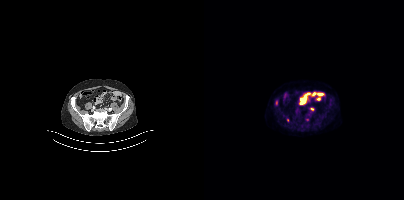
Left: CT. Right: PSMA PET, same axial level, [18F]PSMA-1007 tracer. Acquired on Siemens Biograph mCT Flow 20. Slice position z = -894 mm. Coordinates are pixels of the whole 404×200 image, on the PET (right) panel. (showing 3 of 4 foci) Small PSMA-avid foci (2 to 4 PET voxels across) near (center x, center y): (276, 102); (312, 109); (307, 119).